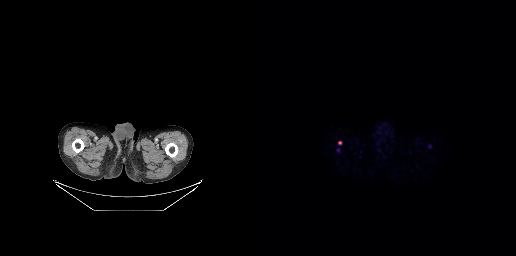
{"modality":"PSMA PET/CT","view":"axial","tracer":"68Ga","image_size":[516,256],"boxes_on":"pet_panel","coord_format":"x0,y0,x1,y1","lesion_bboxes":[],"small_foci_centers":[[339,142]]}